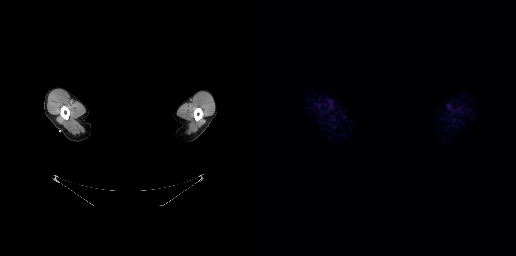
Technique: Paired axial CT (left) and PSMA PET (right), [18F]PSMA-1007 tracer. PET matrix 256×256, 2.7 mm in-plane voxel size.
Note: A rectangle over the head was blacked out to remove identifiable facial features.
Findings: This slice has no annotated PSMA-avid lesion.